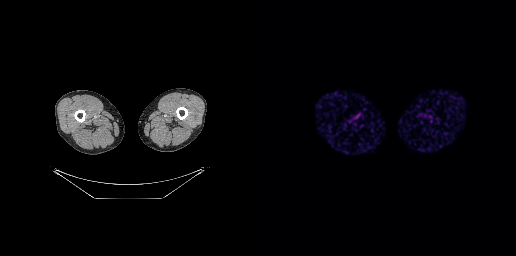
{"modality":"PSMA PET/CT","view":"axial","tracer":"68Ga-PSMA","image_size":[516,256],"boxes_on":"pet_panel","coord_format":"x0,y0,x1,y1","psma_avid_lesions":false}